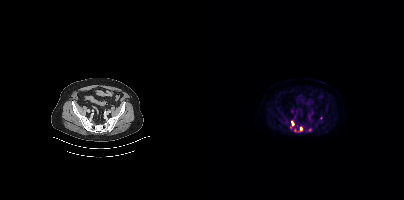
Left: CT. Right: PSMA PET, same axial level, 18F-PSMA tracer. PET matrix 200×200, 4.1 mm in-plane voxel size.
Coordinates are pixels of the whole 404×200 image, on the PET (right) panel. PSMA-avid tumor lesion bounding boxes (partial; 1 more focus not listed):
| # | x0 | y0 | x1 | y1 |
|---|---|---|---|---|
| 1 | 290 | 120 | 294 | 128 |
| 2 | 298 | 126 | 302 | 131 |
Small PSMA-avid foci (2 to 4 PET voxels across) near (center x, center y): (309, 129); (295, 130).